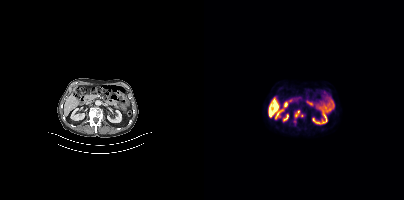
Coordinates are pixels of the whole 404×200 image, on the PET (right) panel. PSMA-avid tumor lesion bounding boxes:
| # | x0 | y0 | x1 | y1 |
|---|---|---|---|---|
| 1 | 294 | 110 | 303 | 118 |
Small PSMA-avid focus (2 to 4 PET voxels across) near (center x, center y): (294, 121).
Paired axial CT (left) and PSMA PET (right), [18F]PSMA-1007 tracer. PET matrix 200×200, 4.1 mm in-plane voxel size.